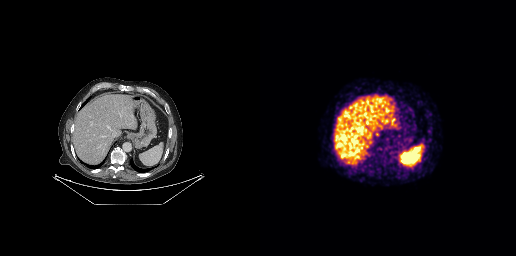
No tumor lesions annotated on this slice.